- Paired axial CT (left) and PSMA PET (right), [18F]PSMA-1007 tracer
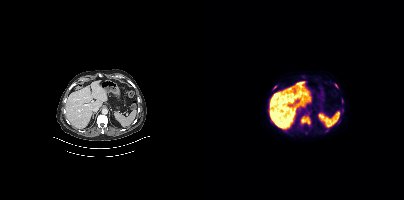
Findings: Coordinates are pixels of the whole 404×200 image, on the PET (right) panel. PSMA-avid tumor lesion bounding box (x0, y0)-(x1, y1): (301, 116)-(310, 126). Small PSMA-avid foci (2 to 4 PET voxels across) near (center x, center y): (274, 87) / (336, 85) / (342, 100) / (342, 109).